Left: CT. Right: PSMA PET, same axial level, 18F-PSMA tracer.
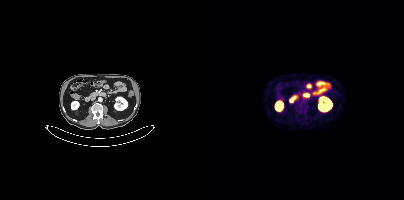
No tumor lesions annotated on this slice.